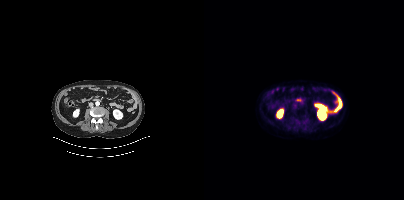
Negative for PSMA-avid disease on this slice. Two-panel axial: CT | PSMA PET, 18F-PSMA tracer. Slice 168 of 409. PET matrix 200×200, 4.1 mm in-plane voxel size.